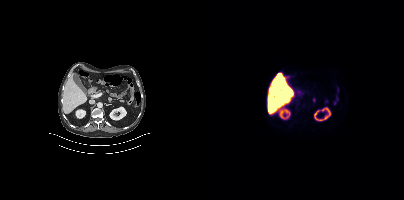
Findings: No tumor lesions annotated on this slice.
- Left: CT. Right: PSMA PET, same axial level, [18F]PSMA-1007 tracer
- slice position z = -724 mm
- PET matrix 200×200, 4.1 mm in-plane voxel size